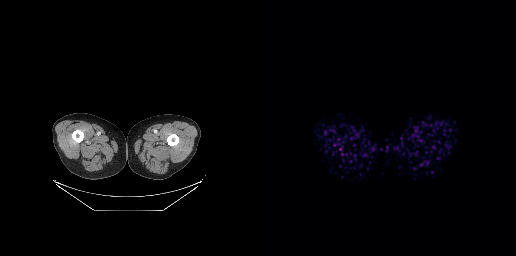
Technique: Two-panel axial: CT | PSMA PET, 68Ga tracer. slice 4 of 263.
Findings: No tumor lesions annotated on this slice.